Technique: Left: CT. Right: PSMA PET, same axial level, 18F-PSMA tracer. acquired on Siemens Biograph mCT Flow 20. PET matrix 200×200, 4.1 mm in-plane voxel size.
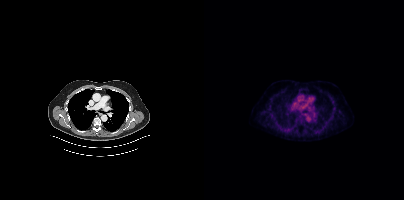
Findings: Only PSMA-avid lesion pieces thinner than 2 PET voxels on this slice (not listed).